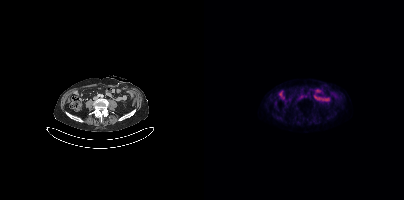
{"modality":"PSMA PET/CT","view":"axial","tracer":"18F","image_size":[404,200],"boxes_on":"pet_panel","coord_format":"x0,y0,x1,y1","psma_avid_lesions":false}